Paired axial CT (left) and PSMA PET (right), 68Ga-PSMA tracer. Acquired on Siemens Biograph mCT Flow 20. Slice position z = -1043 mm. PET matrix 200×200, 4.1 mm in-plane voxel size.
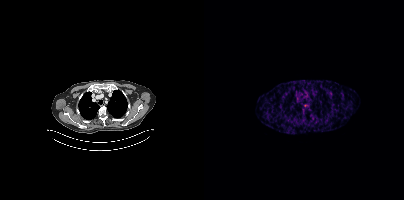
This slice has no annotated PSMA-avid lesion.